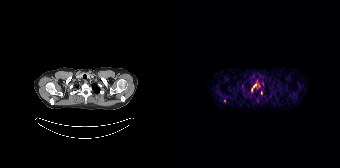
Coordinates are pixels of the whole 340×168 image, on the PET (right) panel. (showing 2 of 3 foci) PSMA-avid tumor lesion bounding box (x1, y1, x2, y2): x1=252 y1=84 x2=256 y2=90. Small PSMA-avid focus (2 to 4 PET voxels across) near (center x, center y): (224, 101).